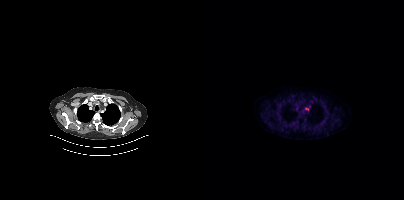
modality: PSMA PET/CT | tracer: 18F-PSMA | view: axial | PET matrix: 200×200
Coordinates are pixels of the whole 404×200 image, on the PET (right) panel. Small PSMA-avid focus (2 to 4 PET voxels across) near (center x, center y): (307, 109).